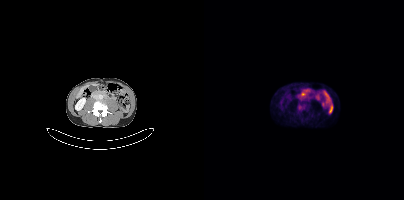
Coordinates are pixels of the whole 404×200 image, on the PET (right) panel. PSMA-avid tumor lesion bounding box (x1, y1, x2, y2): x1=298 y1=104 x2=303 y2=110.